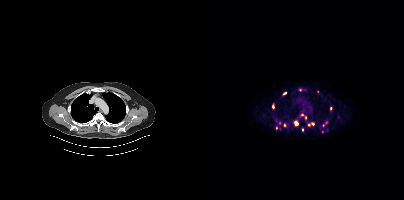
Coordinates are pixels of the whole 404×200 image, on the PET (right) panel. (showing 10 of 12 foci) PSMA-avid tumor lesion bounding box (x0,y0,x1,y1): [294,121,298,125]. Small PSMA-avid foci (2 to 4 PET voxels across) near (center x, center y): (284, 93), (273, 106), (309, 125), (330, 108), (302, 114), (305, 117), (302, 129), (326, 122), (284, 124). Left: CT. Right: PSMA PET, same axial level, 18F-PSMA tracer. Slice 336 of 444. PET matrix 200×200, 4.1 mm in-plane voxel size.